Two-panel axial: CT | PSMA PET, 18F-PSMA tracer. PET matrix 200×200, 4.1 mm in-plane voxel size.
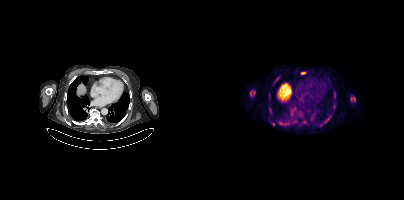
Coordinates are pixels of the whole 404×200 image, on the PET (right) panel. PSMA-avid tumor lesion bounding boxes:
| # | x0 | y0 | x1 | y1 |
|---|---|---|---|---|
| 1 | 250 | 90 | 255 | 96 |
| 2 | 351 | 96 | 355 | 101 |
| 3 | 326 | 116 | 330 | 121 |
| 4 | 301 | 72 | 305 | 74 |
| 5 | 334 | 93 | 335 | 98 |
Small PSMA-avid foci (2 to 4 PET voxels across) near (center x, center y): (277, 78); (321, 124); (279, 122); (269, 108); (273, 124).